Two-panel axial: CT | PSMA PET, 18F-PSMA tracer.
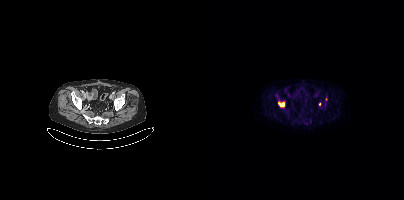
Coordinates are pixels of the whole 404×200 image, on the PET (right) panel. PSMA-avid tumor lesion bounding boxes (partial; 1 more focus not listed):
| # | x0 | y0 | x1 | y1 |
|---|---|---|---|---|
| 1 | 278 | 102 | 284 | 106 |
Small PSMA-avid focus (2 to 4 PET voxels across) near (center x, center y): (319, 104).